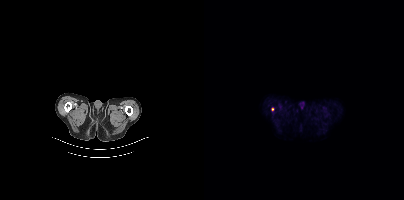
Paired axial CT (left) and PSMA PET (right), 18F-PSMA tracer. Slice position z = -350 mm. Coordinates are pixels of the whole 404×200 image, on the PET (right) panel. Small PSMA-avid focus (2 to 4 PET voxels across) near (center x, center y): (272, 109).